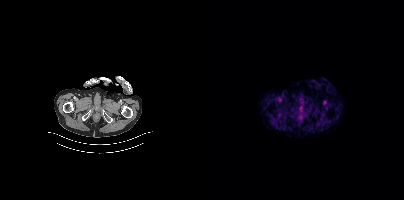
No PSMA-avid tumor lesions on this slice.